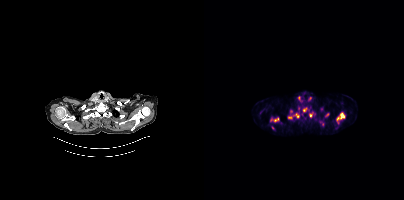
Findings: Coordinates are pixels of the whole 404×200 image, on the PET (right) panel. (showing 8 of 9 foci) PSMA-avid tumor lesion bounding boxes (x0, y0)-(x1, y1): (288, 113)-(299, 119) / (336, 112)-(344, 120) / (270, 117)-(279, 122). Small PSMA-avid foci (2 to 4 PET voxels across) near (center x, center y): (291, 111) / (304, 109) / (310, 115) / (272, 127) / (327, 114).
Technique: Paired axial CT (left) and PSMA PET (right), [18F]PSMA-1007 tracer. acquired on Siemens Biograph mCT Flow 20.